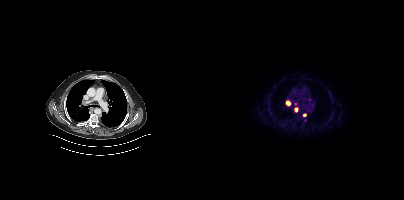
Technique: Paired axial CT (left) and PSMA PET (right), [18F]PSMA-1007 tracer. slice position z = -388 mm. PET matrix 200×200, 4.1 mm in-plane voxel size.
Findings: Coordinates are pixels of the whole 404×200 image, on the PET (right) panel. PSMA-avid tumor lesion bounding boxes (x0, y0)-(x1, y1): (286, 100)-(290, 105); (294, 107)-(298, 112). Small PSMA-avid foci (2 to 4 PET voxels across) near (center x, center y): (304, 114); (295, 103).